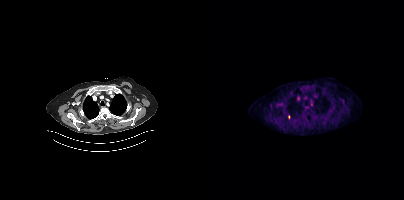
Coordinates are pixels of the whole 404×200 image, on the PET (right) panel. Small PSMA-avid focus (2 to 4 PET voxels across) near (center x, center y): (288, 117). Paired axial CT (left) and PSMA PET (right), 18F tracer. Acquired on Siemens Biograph mCT Flow 20. Slice 343 of 429.